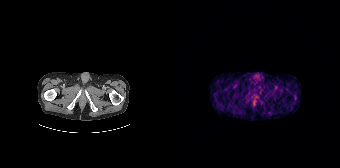
Technique: Two-panel axial: CT | PSMA PET, 68Ga tracer. slice 29 of 195. PET matrix 168×168, 4.1 mm in-plane voxel size.
Findings: No tumor lesions annotated on this slice.